Left: CT. Right: PSMA PET, same axial level, 18F-PSMA tracer.
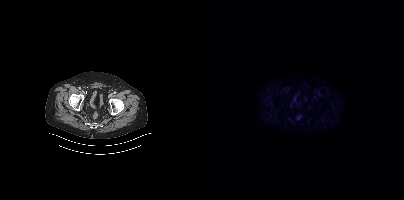
No tumor lesions annotated on this slice.